Paired axial CT (left) and PSMA PET (right), 18F tracer. Acquired on GE Discovery 690. Slice 197 of 263. PET matrix 256×256, 2.7 mm in-plane voxel size.
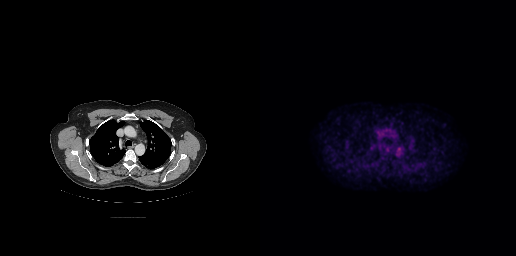
No PSMA-avid tumor lesions on this slice.